modality: PSMA PET/CT | tracer: 18F | view: axial | de-identification: head region blacked out before release
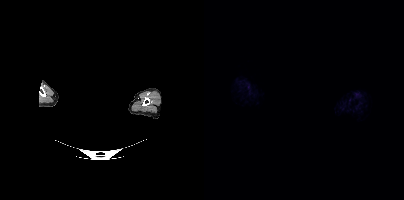
No PSMA-avid tumor lesions on this slice.